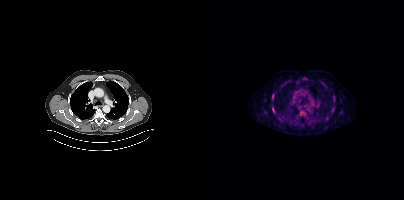
Two-panel axial: CT | PSMA PET, [18F]PSMA-1007 tracer. Acquired on Siemens Biograph mCT Flow 20. PET matrix 200×200, 4.1 mm in-plane voxel size. Coordinates are pixels of the whole 404×200 image, on the PET (right) panel. (showing 5 of 6 foci) PSMA-avid tumor lesion bounding boxes (x0, y0)-(x1, y1): (301, 112)-(305, 116) | (272, 107)-(274, 111). Small PSMA-avid foci (2 to 4 PET voxels across) near (center x, center y): (272, 95) | (272, 98) | (333, 107).